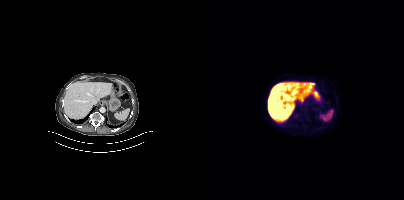
Paired axial CT (left) and PSMA PET (right), 18F-PSMA tracer. PET matrix 200×200, 4.1 mm in-plane voxel size. Negative for PSMA-avid disease on this slice.